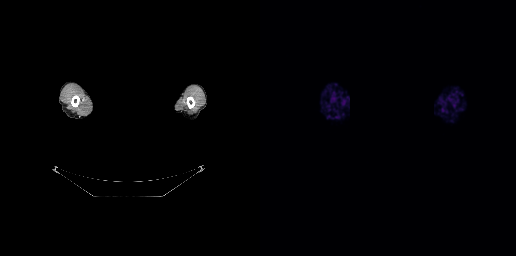
modality: PSMA PET/CT | tracer: [68Ga]Ga-PSMA-11 | view: axial | PET matrix: 256×256 | de-identification: facial region redacted
No tumor lesions annotated on this slice.